Paired axial CT (left) and PSMA PET (right), 18F tracer. PET matrix 200×200, 4.1 mm in-plane voxel size.
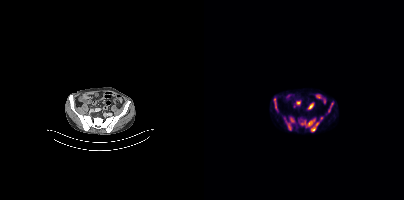
Coordinates are pixels of the whole 404×200 image, on the PET (right) panel. PSMA-avid tumor lesion bounding boxes (x0,y0,x1,y1): [300,117,323,131], [284,117,294,130], [273,98,278,111], [328,103,333,112].